- Paired axial CT (left) and PSMA PET (right), [18F]PSMA-1007 tracer
- acquired on Siemens Biograph mCT Flow 20
- slice 21 of 395
- PET matrix 200×200, 4.1 mm in-plane voxel size
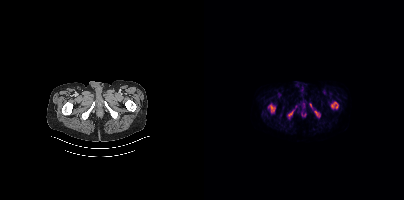
Findings: Coordinates are pixels of the whole 404×200 image, on the PET (right) panel. PSMA-avid tumor lesion bounding boxes (x0, y0)-(x1, y1): (268, 104)-(275, 113); (288, 105)-(298, 118); (331, 102)-(338, 108); (314, 111)-(319, 116); (310, 103)-(312, 107).